- a rectangle over the head was blacked out to remove identifiable facial features
- Paired axial CT (left) and PSMA PET (right), 18F-PSMA tracer
- slice position z = -920 mm
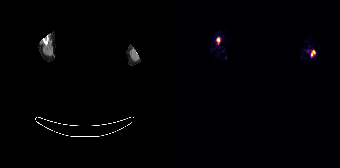
Findings: Coordinates are pixels of the whole 340×168 image, on the PET (right) panel. PSMA-avid tumor lesion bounding box (x0, y0)-(x1, y1): (311, 50)-(315, 56). Small PSMA-avid focus (2 to 4 PET voxels across) near (center x, center y): (218, 39).